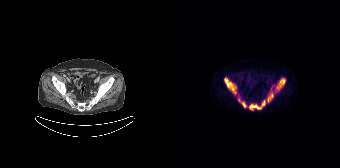
Paired axial CT (left) and PSMA PET (right), [18F]PSMA-1007 tracer. Acquired on Siemens Biograph 64-4R TruePoint.
Coordinates are pixels of the whole 340×168 image, on the PET (right) panel. PSMA-avid tumor lesion bounding boxes (partial; 1 more focus not listed):
| # | x0 | y0 | x1 | y1 |
|---|---|---|---|---|
| 1 | 249 | 100 | 265 | 110 |
| 2 | 224 | 78 | 236 | 93 |
| 3 | 275 | 78 | 285 | 91 |
| 4 | 242 | 102 | 246 | 107 |
| 5 | 267 | 96 | 270 | 102 |
| 6 | 270 | 92 | 273 | 97 |
Small PSMA-avid focus (2 to 4 PET voxels across) near (center x, center y): (239, 100).